Paired axial CT (left) and PSMA PET (right), 68Ga-PSMA tracer. Acquired on Siemens Biograph mCT Flow 20.
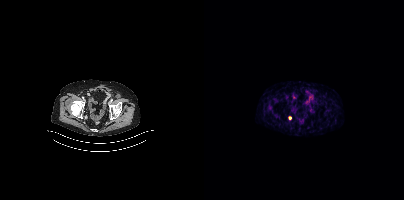
Coordinates are pixels of the whole 404×200 image, on the PET (right) panel. Small PSMA-avid focus (2 to 4 PET voxels across) near (center x, center y): (289, 117).